- Paired axial CT (left) and PSMA PET (right), [68Ga]Ga-PSMA-11 tracer
- slice 140 of 389
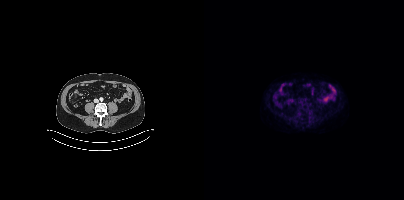
Findings: This slice has no annotated PSMA-avid lesion.